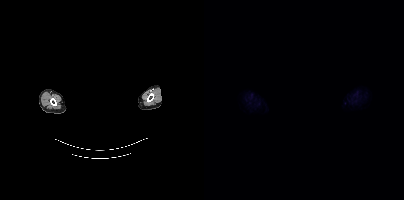
Technique: Two-panel axial: CT | PSMA PET, [18F]PSMA-1007 tracer. acquired on Siemens Biograph mCT Flow 20. PET matrix 200×200, 4.1 mm in-plane voxel size.
Note: Face de-identified by blanking a block of the head.
Findings: This slice has no annotated PSMA-avid lesion.